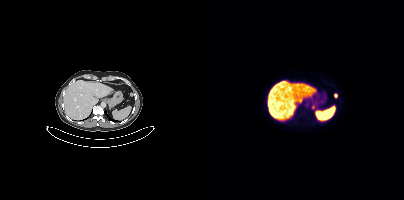
Technique: Two-panel axial: CT | PSMA PET, 18F tracer. PET matrix 200×200, 4.1 mm in-plane voxel size.
Findings: Coordinates are pixels of the whole 404×200 image, on the PET (right) panel. Small PSMA-avid foci (2 to 4 PET voxels across) near (center x, center y): (335, 95); (313, 106).